- Two-panel axial: CT | PSMA PET, 18F tracer
- slice 805 of 963
- privacy masking over the head, with the pixels inside a rectangle set to black
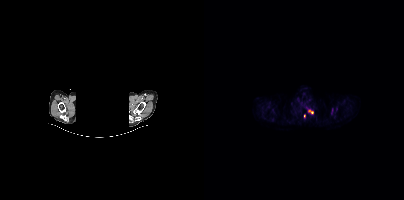
Findings: Coordinates are pixels of the whole 404×200 image, on the PET (right) panel. PSMA-avid tumor lesion bounding box (x0, y0)-(x1, y1): (308, 110)-(313, 113). Small PSMA-avid foci (2 to 4 PET voxels across) near (center x, center y): (304, 116) / (331, 111).